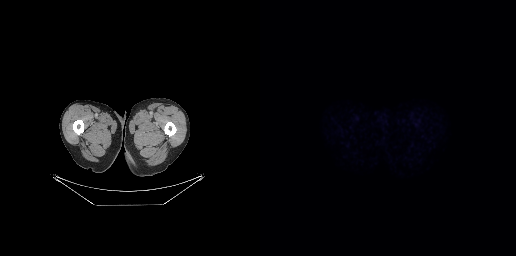
Negative for PSMA-avid disease on this slice.